Left: CT. Right: PSMA PET, same axial level, [18F]PSMA-1007 tracer. Slice position z = -1191 mm. PET matrix 200×200, 4.1 mm in-plane voxel size.
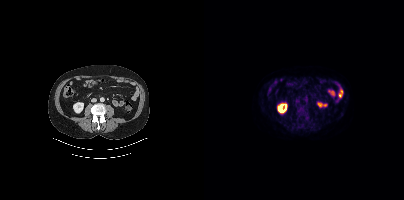
Coordinates are pixels of the whole 404×200 image, on the PET (right) panel. PSMA-avid tumor lesion bounding boxes (x0,y0,x1,y1): [297,106,304,116] [306,115,308,120].